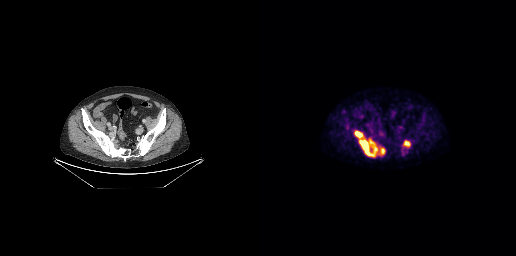
Coordinates are pixels of the whole 516×256 image, on the PET (right) panel. PSMA-avid tumor lesion bounding boxes (x1, y1, x2, y2): x1=354 y1=131 x2=378 y2=156 / x1=403 y1=140 x2=410 y2=146 / x1=380 y1=148 x2=384 y2=154.